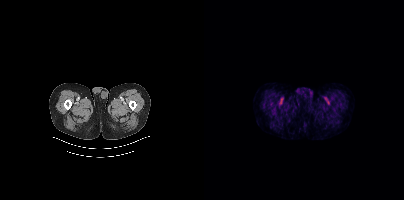
Negative for PSMA-avid disease on this slice.